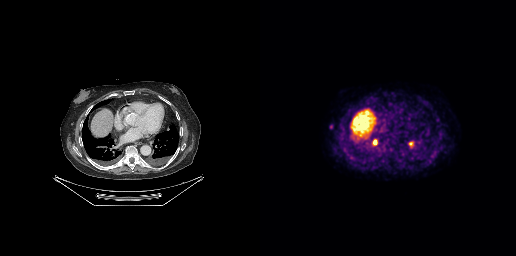
{"image_size":[516,256],"boxes_on":"pet_panel","coord_format":"x0,y0,x1,y1","lesion_bboxes":[[408,141,413,146],[373,139,377,145]],"small_foci_centers":[[330,126]],"modality":"PSMA PET/CT","view":"axial","tracer":"[18F]PSMA-1007"}